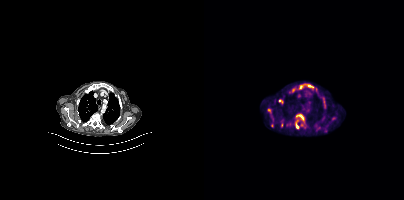
Two-panel axial: CT | PSMA PET, 18F tracer. Acquired on Siemens Biograph mCT Flow 20.
Coordinates are pixels of the whole 404×200 image, on the PET (right) panel. PSMA-avid tumor lesion bounding boxes (partial; 2 more foci not listed):
| # | x0 | y0 | x1 | y1 |
|---|---|---|---|---|
| 1 | 296 | 114 | 304 | 122 |
| 2 | 295 | 119 | 299 | 128 |
| 3 | 267 | 108 | 271 | 115 |
| 4 | 307 | 84 | 313 | 87 |
| 5 | 271 | 121 | 273 | 126 |
Small PSMA-avid foci (2 to 4 PET voxels across) near (center x, center y): (300, 86); (301, 124).